Paired axial CT (left) and PSMA PET (right), [18F]PSMA-1007 tracer. PET matrix 256×256, 2.7 mm in-plane voxel size.
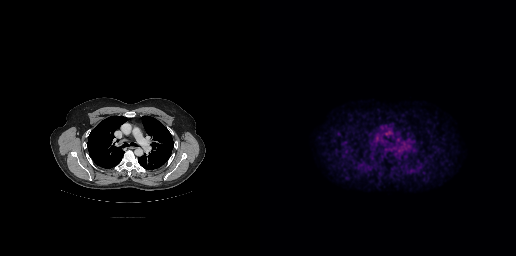
This slice has no annotated PSMA-avid lesion.